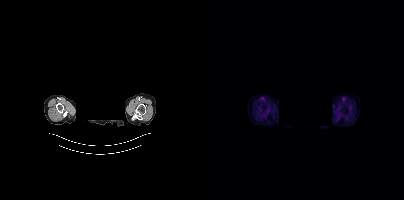
{"image_size":[404,200],"boxes_on":"pet_panel","coord_format":"x0,y0,x1,y1","psma_avid_lesions":false,"modality":"PSMA PET/CT","view":"axial","tracer":"18F","de-identification":"head region blanked (face removed)"}